modality: PSMA PET/CT | tracer: 68Ga-PSMA | view: axial | PET matrix: 256×256
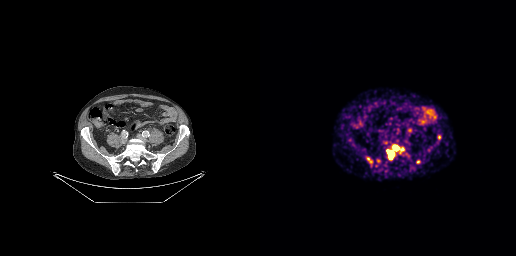
Coordinates are pixels of the whole 516×256 image, on the PET (right) panel. PSMA-avid tumor lesion bounding boxes (x1, y1, x2, y2): x1=387 y1=145 x2=403 y2=159 | x1=437 y1=135 x2=441 y2=139 | x1=416 y1=160 x2=420 y2=163 | x1=368 y1=161 x2=372 y2=166. Small PSMA-avid focus (2 to 4 PET voxels across) near (center x, center y): (368, 158).